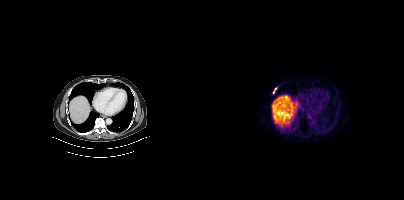
Findings: Coordinates are pixels of the whole 404×200 image, on the PET (right) panel. Small PSMA-avid foci (2 to 4 PET voxels across) near (center x, center y): (273, 92); (275, 88).
Technique: Two-panel axial: CT | PSMA PET, [68Ga]Ga-PSMA-11 tracer. acquired on Siemens Biograph mCT Flow 20. slice position z = -1106 mm. PET matrix 200×200, 4.1 mm in-plane voxel size.